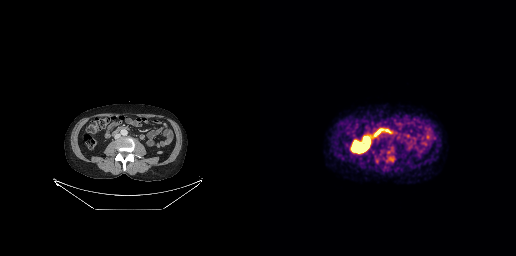
{"modality":"PSMA PET/CT","view":"axial","tracer":"[18F]PSMA-1007","image_size":[516,256],"boxes_on":"pet_panel","coord_format":"x0,y0,x1,y1","psma_avid_lesions":false}